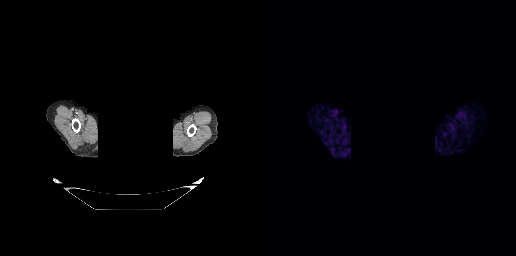
Two-panel axial: CT | PSMA PET, 68Ga-PSMA tracer. Acquired on GE Discovery 690. Any black rectangle over the head is a privacy mask, not anatomy. This slice has no annotated PSMA-avid lesion.